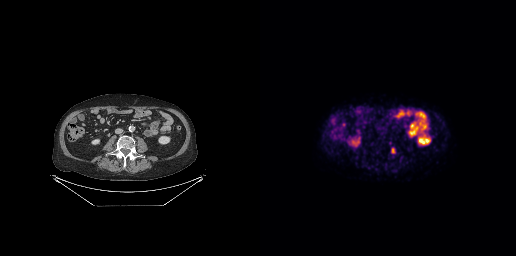
{"modality":"PSMA PET/CT","view":"axial","tracer":"18F-PSMA","image_size":[516,256],"boxes_on":"pet_panel","coord_format":"x0,y0,x1,y1","lesion_bboxes":[[391,147,395,153]]}